Left: CT. Right: PSMA PET, same axial level, [18F]PSMA-1007 tracer. Slice 191 of 403. PET matrix 200×200, 4.1 mm in-plane voxel size.
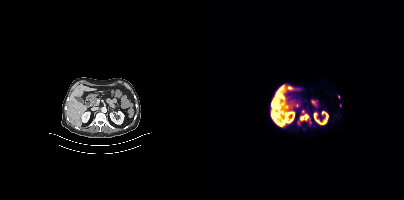
Coordinates are pixels of the whole 404×200 image, on the PET (right) panel. (showing 5 of 7 foci) PSMA-avid tumor lesion bounding boxes (x1, y1, x2, y2): x1=272 y1=99 x2=277 y2=107; x1=279 y1=93 x2=284 y2=98. Small PSMA-avid foci (2 to 4 PET voxels across) near (center x, center y): (288, 87); (277, 93); (338, 96).